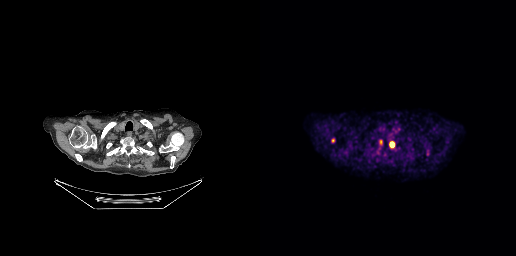
Coordinates are pixels of the whole 516×256 image, on the PET (right) panel. PSMA-avid tumor lesion bounding boxes (x0,y0,x1,y1): [389,141,394,147]; [331,138,334,142]. Small PSMA-avid focus (2 to 4 PET voxels across) near (center x, center y): (380, 141). Paired axial CT (left) and PSMA PET (right), [18F]PSMA-1007 tracer. Acquired on GE Discovery 690. PET matrix 256×256, 2.7 mm in-plane voxel size.